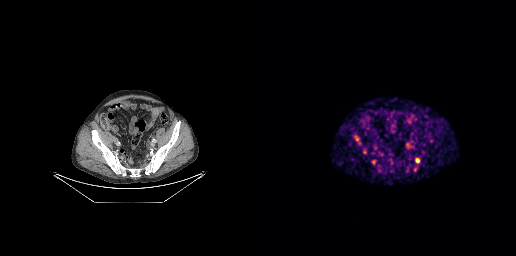
Coordinates are pixels of the whole 516×256 image, on the PET (right) panel. (showing 2 of 3 foci) PSMA-avid tumor lesion bounding boxes (x1, y1, x2, y2): x1=363 y1=149 x2=366 y2=154 / x1=416 y1=158 x2=419 y2=162.